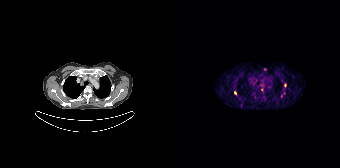
modality: PSMA PET/CT | tracer: 68Ga-PSMA | view: axial | PET matrix: 168×168
Coordinates are pixels of the whole 340×168 image, on the PET (right) panel. (showing 1 of 5 foci) Small PSMA-avid focus (2 to 4 PET voxels across) near (center x, center y): (235, 92).